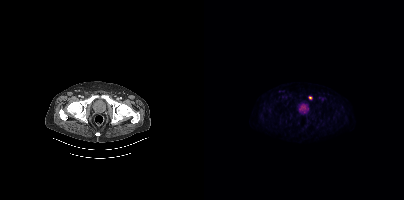
- Two-panel axial: CT | PSMA PET, [18F]PSMA-1007 tracer
Findings: Coordinates are pixels of the whole 404×200 image, on the PET (right) panel. Small PSMA-avid focus (2 to 4 PET voxels across) near (center x, center y): (310, 97).